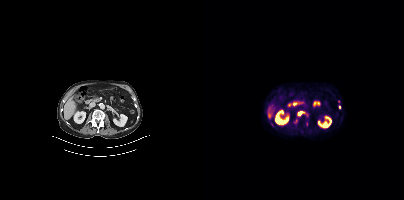
Two-panel axial: CT | PSMA PET, [18F]PSMA-1007 tracer.
Coordinates are pixels of the whole 404×200 image, on the PET (right) panel. PSMA-avid tumor lesion bounding boxes:
| # | x0 | y0 | x1 | y1 |
|---|---|---|---|---|
| 1 | 298 | 111 | 302 | 115 |
Small PSMA-avid foci (2 to 4 PET voxels across) near (center x, center y): (339, 107); (296, 120).